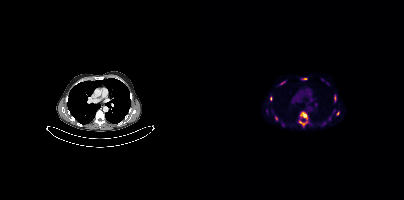
Coordinates are pixels of the whole 404×200 image, on the PET (right) panel. (showing 8 of 12 foci) PSMA-avid tumor lesion bounding boxes (x0,y0,x1,y1): [298,111,308,127]; [334,95,336,101]; [336,111,339,115]; [275,116,277,120]; [270,96,272,100]; [302,78,307,79]. Small PSMA-avid foci (2 to 4 PET voxels across) near (center x, center y): (285, 81); (329, 118).